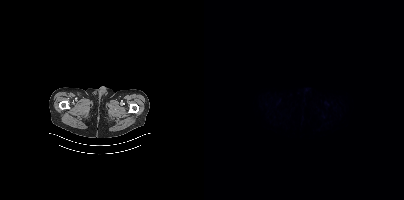
Two-panel axial: CT | PSMA PET, 18F-PSMA tracer. Acquired on Siemens Biograph mCT Flow 20. PET matrix 200×200, 4.1 mm in-plane voxel size. Negative for PSMA-avid disease on this slice.